Technique: Left: CT. Right: PSMA PET, same axial level, 18F-PSMA tracer. slice position z = -224 mm. PET matrix 200×200, 4.1 mm in-plane voxel size.
Note: The head region is masked for de-identification.
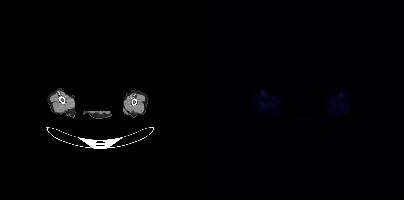
Findings: No PSMA-avid tumor lesions on this slice.